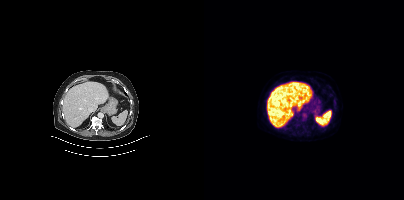
No PSMA-avid tumor lesions on this slice. Two-panel axial: CT | PSMA PET, 18F tracer. Slice position z = -492 mm.